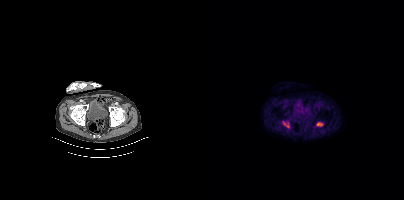
Coordinates are pixels of the whole 404×200 image, on the PET (right) panel. PSMA-avid tumor lesion bounding boxes (partial; 1 more focus not listed):
| # | x0 | y0 | x1 | y1 |
|---|---|---|---|---|
| 1 | 316 | 122 | 323 | 126 |
| 2 | 283 | 121 | 289 | 127 |
Left: CT. Right: PSMA PET, same axial level, 18F-PSMA tracer. Slice position z = -232 mm. PET matrix 200×200, 4.1 mm in-plane voxel size.